Left: CT. Right: PSMA PET, same axial level, 18F tracer.
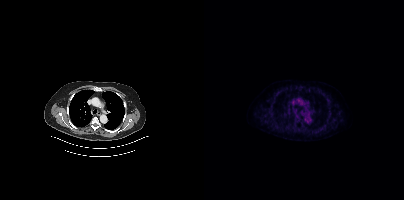
Negative for PSMA-avid disease on this slice.